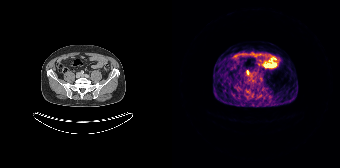
Coordinates are pixels of the whole 340×168 image, on the PET (right) panel. Small PSMA-avid focus (2 to 4 PET voxels across) near (center x, center y): (247, 72).